Two-panel axial: CT | PSMA PET, 68Ga tracer.
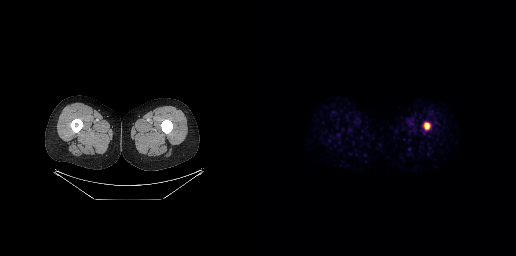
Coordinates are pixels of the whole 516×256 image, on the PET (right) panel. PSMA-avid tumor lesion bounding box (x0, y0)-(x1, y1): (424, 123)-(429, 129).